Two-panel axial: CT | PSMA PET, [18F]PSMA-1007 tracer. Acquired on GE Discovery 690. Slice position z = -1114 mm. PET matrix 256×256, 2.7 mm in-plane voxel size.
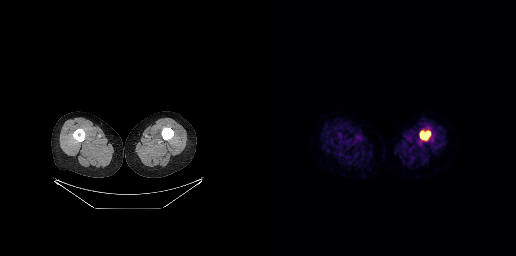
Coordinates are pixels of the whole 516×256 image, on the PET (right) panel. PSMA-avid tumor lesion bounding boxes:
| # | x0 | y0 | x1 | y1 |
|---|---|---|---|---|
| 1 | 420 | 131 | 430 | 139 |